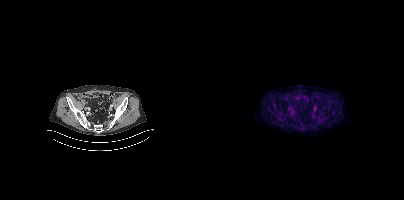
Coordinates are pixels of the whole 404×200 image, on the PET (right) panel. Small PSMA-avid focus (2 to 4 PET voxels across) near (center x, center y): (273, 104). Left: CT. Right: PSMA PET, same axial level, 18F tracer. Acquired on Siemens Biograph mCT Flow 20. Slice 102 of 407.